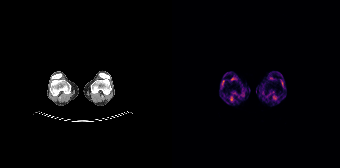
Paired axial CT (left) and PSMA PET (right), [68Ga]Ga-PSMA-11 tracer. PET matrix 168×168, 4.1 mm in-plane voxel size. No tumor lesions annotated on this slice.